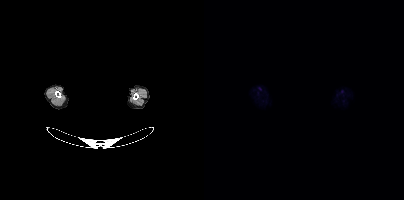
The head region is masked for de-identification. Paired axial CT (left) and PSMA PET (right), 18F tracer. Slice 368 of 391. PET matrix 200×200, 4.1 mm in-plane voxel size. No tumor lesions annotated on this slice.